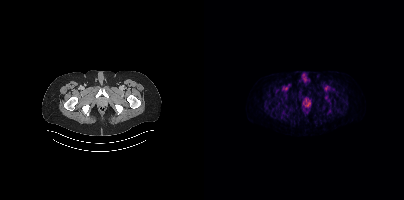
{"modality":"PSMA PET/CT","view":"axial","tracer":"18F-PSMA","image_size":[404,200],"boxes_on":"pet_panel","coord_format":"x0,y0,x1,y1","lesion_bboxes":[],"small_foci_centers":[[309,103]]}